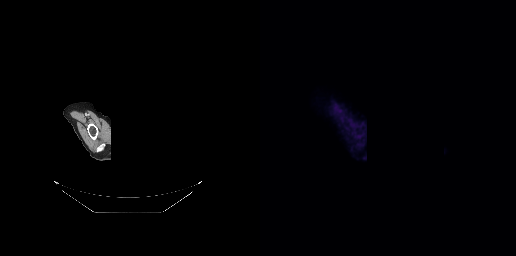
Privacy masking over the head, with the pixels inside a rectangle set to black. Two-panel axial: CT | PSMA PET, 18F-PSMA tracer. PET matrix 256×256, 2.7 mm in-plane voxel size. This slice has no annotated PSMA-avid lesion.